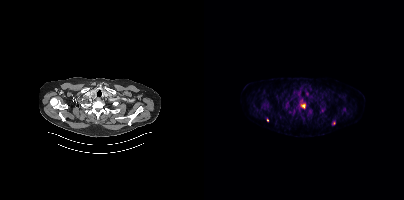
{"image_size":[404,200],"boxes_on":"pet_panel","coord_format":"x0,y0,x1,y1","partial":true,"lesion_bboxes":[[284,103,289,109],[320,107,325,112],[342,107,346,113],[301,104,305,108],[292,106,296,111],[261,103,263,108]],"small_foci_centers":[[301,99],[310,88],[267,120]],"modality":"PSMA PET/CT","view":"axial","tracer":"18F-PSMA"}